modality: PSMA PET/CT | tracer: 18F-PSMA | view: axial | PET matrix: 256×256
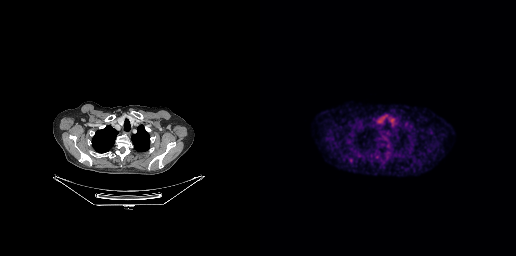
No tumor lesions annotated on this slice.